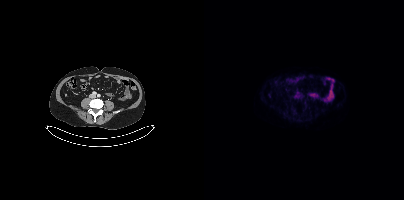
{"modality":"PSMA PET/CT","view":"axial","tracer":"[18F]PSMA-1007","image_size":[404,200],"boxes_on":"pet_panel","coord_format":"x0,y0,x1,y1","psma_avid_lesions":false}